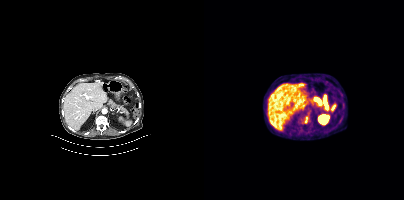
Coordinates are pixels of the whole 404×200 image, on the PET (right) panel. PSMA-avid tumor lesion bounding box (x1, y1, x2, y2): x1=305 y1=116 x2=308 y2=122.